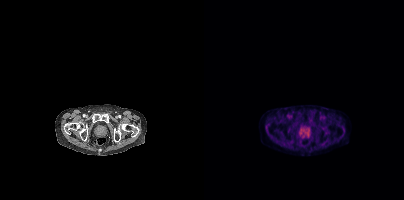
Coordinates are pixels of the whole 404×200 image, on the PET (right) panel. PSMA-avid tumor lesion bounding box (x0, y0)-(x1, y1): (302, 133)-(308, 137). Small PSMA-avid focus (2 to 4 PET voxels across) near (center x, center y): (288, 130).